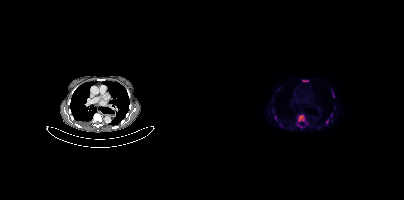
Coordinates are pixels of the whole 404×200 image, on the PET (right) panel. (showing 7 of 8 foci) PSMA-avid tumor lesion bounding boxes (x0,y0,x1,y1): [298,115,304,121] [303,80,307,81] [332,91,334,97] [298,125,302,127]. Small PSMA-avid foci (2 to 4 PET voxels across) near (center x, center y): (327, 121) (275, 118) (331, 115).